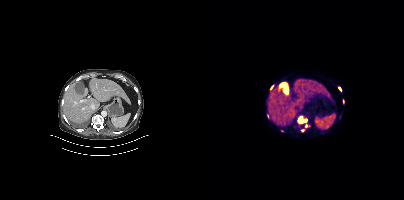
{"modality":"PSMA PET/CT","view":"axial","tracer":"18F","image_size":[404,200],"boxes_on":"pet_panel","coord_format":"x0,y0,x1,y1","partial":true,"lesion_bboxes":[[297,116,307,123],[338,87,341,91],[270,85,273,89]],"small_foci_centers":[[306,125],[302,130],[343,101],[267,116]]}